Technique: Left: CT. Right: PSMA PET, same axial level, 18F tracer.
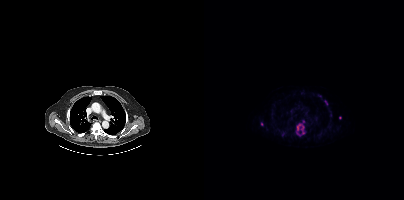
Findings: Coordinates are pixels of the whole 404×200 image, on the PET (right) panel. PSMA-avid tumor lesion bounding boxes (x1, y1, x2, y2): x1=297 y1=124 x2=300 y2=130; x1=301 y1=126 x2=304 y2=133. Small PSMA-avid foci (2 to 4 PET voxels across) near (center x, center y): (326, 102); (303, 121); (339, 117); (261, 123); (297, 133).